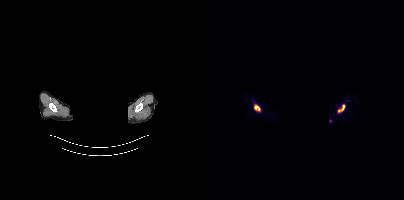
Coordinates are pixels of the whole 404×200 image, on the PET (right) panel. PSMA-avid tumor lesion bounding boxes (x0, y0)-(x1, y1): (254, 105)-(260, 111); (338, 105)-(344, 113).
Head region blanked for anonymization (face removed).